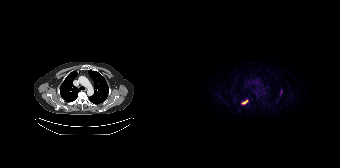
Coordinates are pixels of the whole 340×168 image, on the PET (right) panel. PSMA-avid tumor lesion bounding boxes (x1, y1, x2, y2): x1=241 y1=99 x2=248 y2=104; x1=280 y1=89 x2=282 y2=94.